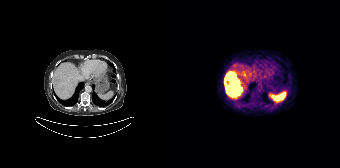
Findings: Coordinates are pixels of the whole 340×168 image, on the PET (right) panel. PSMA-avid tumor lesion bounding box (x1, y1, x2, y2): x1=224 y1=72 x2=242 y2=96.
- Two-panel axial: CT | PSMA PET, 68Ga tracer